Technique: Left: CT. Right: PSMA PET, same axial level, 18F tracer. PET matrix 200×200, 4.1 mm in-plane voxel size.
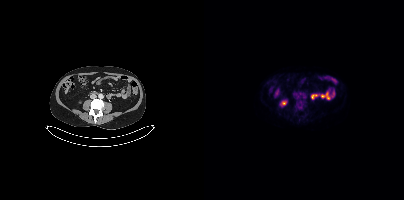
Findings: No tumor lesions annotated on this slice.